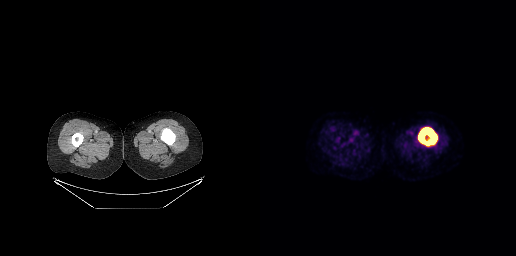
modality: PSMA PET/CT | tracer: 18F-PSMA | view: axial | PET matrix: 256×256
Coordinates are pixels of the whole 516×256 image, on the PET (right) panel. PSMA-avid tumor lesion bounding box (x0,y0,x1,y1): [418,127,437,146].